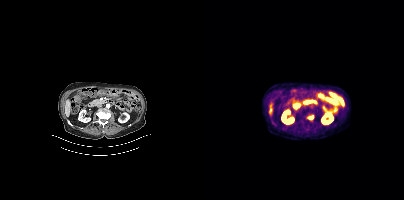
Coordinates are pixels of the whole 404×200 image, on the PET (right) panel. Small PSMA-avid focus (2 to 4 PET voxels across) near (center x, center y): (311, 117). Paired axial CT (left) and PSMA PET (right), 18F tracer. Acquired on Siemens Biograph mCT Flow 20. PET matrix 200×200, 4.1 mm in-plane voxel size.